- Paired axial CT (left) and PSMA PET (right), [18F]PSMA-1007 tracer
- acquired on Siemens Biograph mCT Flow 20
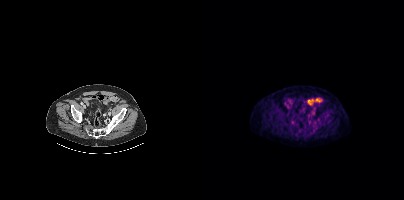
Findings: This slice has no annotated PSMA-avid lesion.